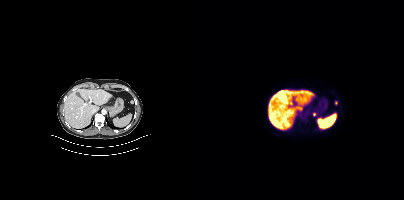
- Two-panel axial: CT | PSMA PET, 18F tracer
- slice 239 of 425
Findings: Coordinates are pixels of the whole 404×200 image, on the PET (right) panel. PSMA-avid tumor lesion bounding box (x0,y0,x1,y1): [313,112,316,116]. Small PSMA-avid focus (2 to 4 PET voxels across) near (center x, center y): (336, 103).